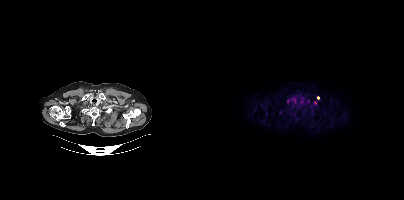
modality: PSMA PET/CT | tracer: 18F | view: axial | PET matrix: 200×200
Coordinates are pixels of the whole 404×200 image, on the PET (right) panel. (showing 1 of 2 foci) Small PSMA-avid focus (2 to 4 PET voxels across) near (center x, center y): (318, 97).